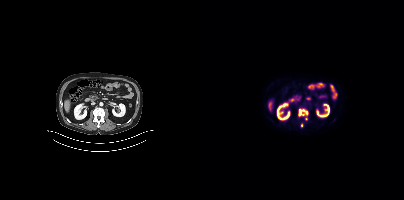
Coordinates are pixels of the whole 404×200 image, on the PET (right) panel. PSMA-avid tumor lesion bounding box (x0,y0,x1,y1): [298,108,308,116]. Small PSMA-avid foci (2 to 4 PET voxels across) near (center x, center y): (306, 118) (301, 125).